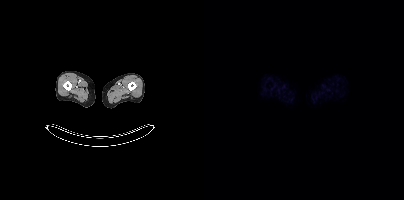
No PSMA-avid tumor lesions on this slice.